Technique: Paired axial CT (left) and PSMA PET (right), [18F]PSMA-1007 tracer. PET matrix 256×256, 2.7 mm in-plane voxel size.
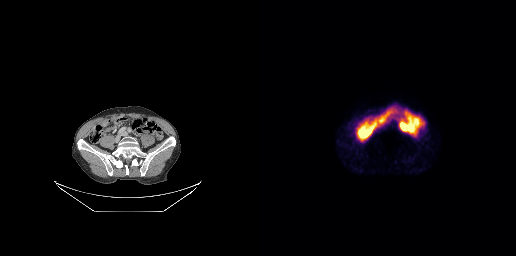
Findings: Negative for PSMA-avid disease on this slice.